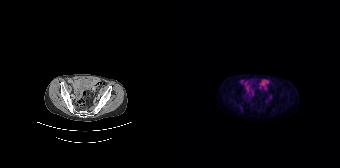
modality: PSMA PET/CT | tracer: 18F-PSMA | view: axial | PET matrix: 168×168
No tumor lesions annotated on this slice.